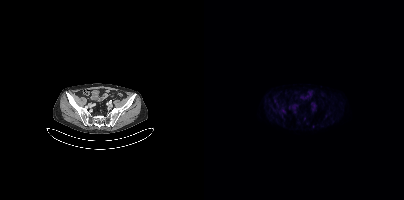
Left: CT. Right: PSMA PET, same axial level, [18F]PSMA-1007 tracer. Slice position z = -152 mm. PET matrix 200×200, 4.1 mm in-plane voxel size. Only PSMA-avid lesion pieces thinner than 2 PET voxels on this slice (not listed).